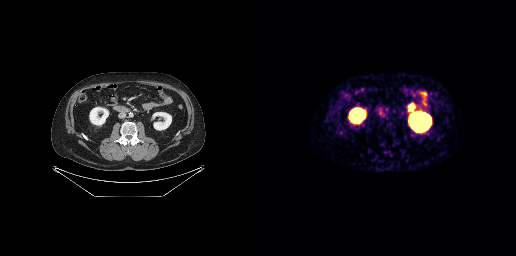
Findings: No PSMA-avid tumor lesions on this slice.
- Two-panel axial: CT | PSMA PET, 68Ga-PSMA tracer